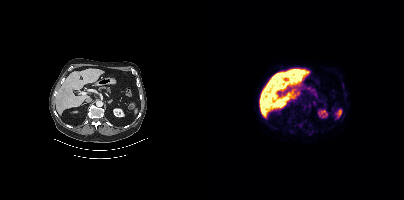
This slice has no annotated PSMA-avid lesion.